Paired axial CT (left) and PSMA PET (right), [18F]PSMA-1007 tracer. Slice position z = -1362 mm. PET matrix 200×200, 4.1 mm in-plane voxel size.
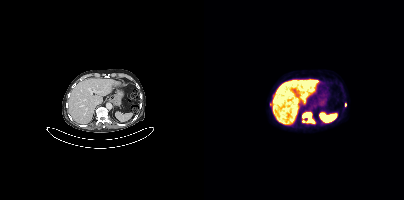
Coordinates are pixels of the whole 404×200 image, on the PET (right) panel. (showing 3 of 4 foci) PSMA-avid tumor lesion bounding boxes (x0, y0)-(x1, y1): (302, 112)-(315, 123) | (270, 102)-(272, 106). Small PSMA-avid focus (2 to 4 PET voxels across) near (center x, center y): (345, 104).